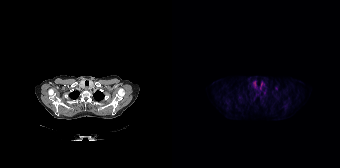
modality: PSMA PET/CT | tracer: [18F]PSMA-1007 | view: axial
Only PSMA-avid lesion pieces thinner than 2 PET voxels on this slice (not listed).